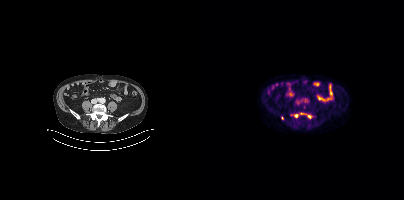
Left: CT. Right: PSMA PET, same axial level, 18F-PSMA tracer. Acquired on Siemens Biograph mCT Flow 20. Coordinates are pixels of the whole 404×200 image, on the PET (right) panel. (showing 2 of 4 foci) Small PSMA-avid foci (2 to 4 PET voxels across) near (center x, center y): (309, 116), (296, 115).